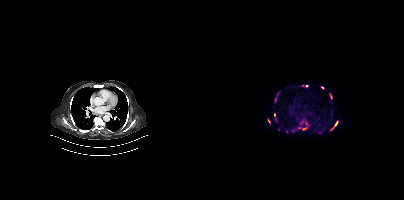
{"modality":"PSMA PET/CT","view":"axial","tracer":"68Ga","image_size":[404,200],"boxes_on":"pet_panel","coord_format":"x0,y0,x1,y1","partial":true,"lesion_bboxes":[[330,122,337,130],[300,122,303,126],[268,119,270,123],[330,94,332,98],[303,127,307,129],[274,115,276,119]],"small_foci_centers":[[275,100],[322,87],[306,85],[306,123]]}